Paired axial CT (left) and PSMA PET (right), [18F]PSMA-1007 tracer. Slice position z = -1045 mm.
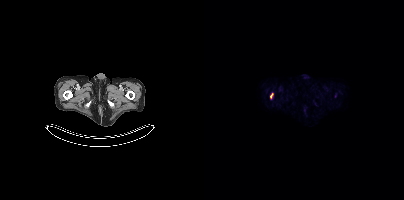
Coordinates are pixels of the whole 404×200 image, on the PET (right) panel. PSMA-avid tumor lesion bounding boxes:
| # | x0 | y0 | x1 | y1 |
|---|---|---|---|---|
| 1 | 270 | 93 | 272 | 97 |